Technique: Left: CT. Right: PSMA PET, same axial level, [18F]PSMA-1007 tracer.
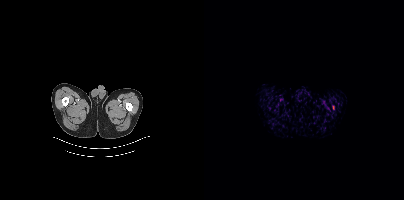
Findings: This slice has no annotated PSMA-avid lesion.